Technique: Paired axial CT (left) and PSMA PET (right), 18F tracer. PET matrix 256×256, 2.7 mm in-plane voxel size.
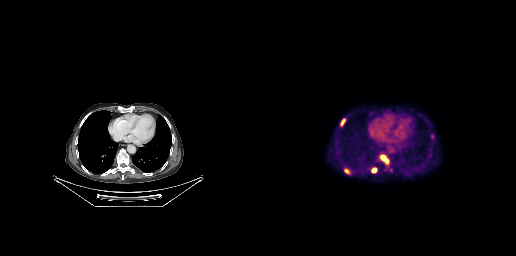
Findings: Coordinates are pixels of the whole 516×256 image, on the PET (right) panel. PSMA-avid tumor lesion bounding boxes (x0,y0,x1,y1): [340,118,345,126]; [344,168,350,174]; [372,168,377,173]; [381,156,387,161]. Small PSMA-avid focus (2 to 4 PET voxels across) near (center x, center y): (429, 155).